Left: CT. Right: PSMA PET, same axial level, 18F-PSMA tracer. Slice 222 of 427.
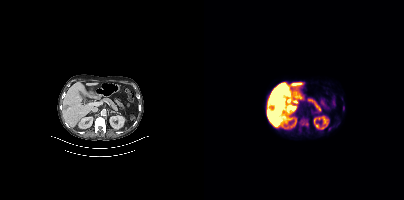
Coordinates are pixels of the whole 404×200 image, on the PET (right) panel. PSMA-avid tumor lesion bounding boxes (partial; 1 more focus not listed):
| # | x0 | y0 | x1 | y1 |
|---|---|---|---|---|
| 1 | 299 | 118 | 308 | 127 |
| 2 | 342 | 105 | 344 | 109 |
Small PSMA-avid focus (2 to 4 PET voxels across) near (center x, center y): (342, 98).